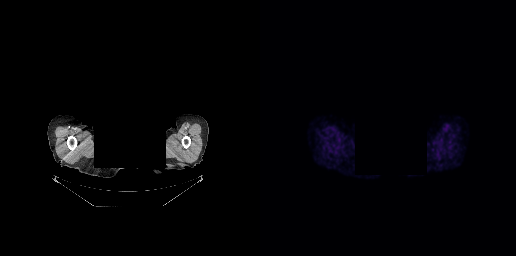
A rectangular block over the head has been blanked out for de-identification. Two-panel axial: CT | PSMA PET, [18F]PSMA-1007 tracer. Slice 251 of 263. No PSMA-avid tumor lesions on this slice.